Two-panel axial: CT | PSMA PET, [18F]PSMA-1007 tracer. Slice 293 of 431. PET matrix 200×200, 4.1 mm in-plane voxel size.
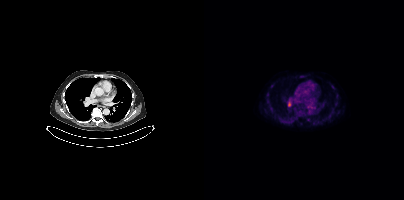
Coordinates are pixels of the whole 404×200 image, on the PET (right) panel. PSMA-avid tumor lesion bounding boxes:
| # | x0 | y0 | x1 | y1 |
|---|---|---|---|---|
| 1 | 288 | 101 | 291 | 106 |
Small PSMA-avid focus (2 to 4 PET voxels across) near (center x, center y): (308, 106).